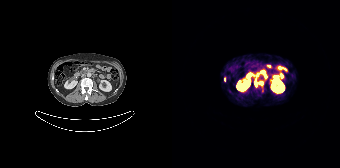
Two-panel axial: CT | PSMA PET, [68Ga]Ga-PSMA-11 tracer. PET matrix 168×168, 4.1 mm in-plane voxel size.
Coordinates are pixels of the whole 340×168 image, on the PET (right) panel. PSMA-avid tumor lesion bounding boxes:
| # | x0 | y0 | x1 | y1 |
|---|---|---|---|---|
| 1 | 255 | 81 | 263 | 91 |
Small PSMA-avid focus (2 to 4 PET voxels across) near (center x, center y): (224, 79).